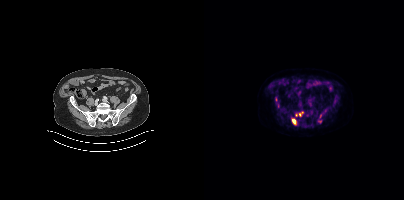
Coordinates are pixels of the whole 404×200 image, on the PET (right) panel. (showing 5 of 7 foci) PSMA-avid tumor lesion bounding boxes (x0, y0)-(x1, y1): (292, 118)-(296, 124); (299, 112)-(303, 116). Small PSMA-avid foci (2 to 4 PET voxels across) near (center x, center y): (296, 115); (320, 116); (320, 121).
modality: PSMA PET/CT | tracer: [18F]PSMA-1007 | view: axial | PET matrix: 200×200